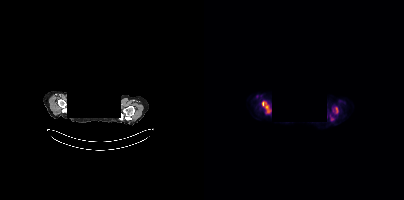
{"modality":"PSMA PET/CT","view":"axial","tracer":"18F","image_size":[404,200],"boxes_on":"pet_panel","coord_format":"x0,y0,x1,y1","lesion_bboxes":[[262,101,270,112],[336,107,337,112]],"redaction":"face masked with black rectangle"}